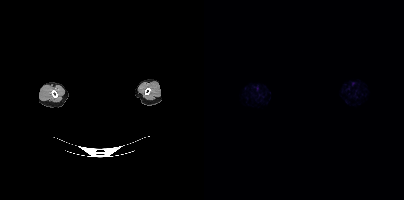
This slice has no annotated PSMA-avid lesion.
Head region blanked for anonymization (face removed).